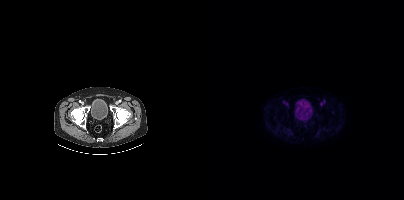
Findings: Negative for PSMA-avid disease on this slice.
- Left: CT. Right: PSMA PET, same axial level, [18F]PSMA-1007 tracer
- PET matrix 200×200, 4.1 mm in-plane voxel size